Technique: Paired axial CT (left) and PSMA PET (right), 18F-PSMA tracer. slice position z = 1734 mm. PET matrix 200×200, 4.1 mm in-plane voxel size.
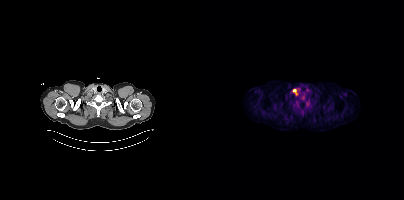
Findings: Coordinates are pixels of the whole 404×200 image, on the PET (right) panel. PSMA-avid tumor lesion bounding box (x0,y0,x1,y1): [293,89,296,94].